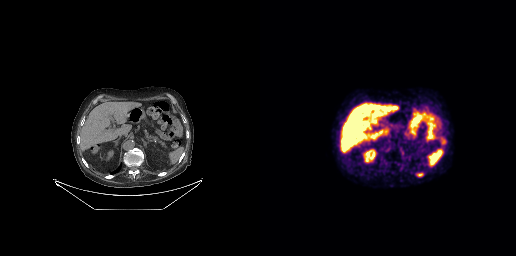
{"modality":"PSMA PET/CT","view":"axial","tracer":"18F-PSMA","image_size":[516,256],"boxes_on":"pet_panel","coord_format":"x0,y0,x1,y1","lesion_bboxes":[[416,172,423,176]]}